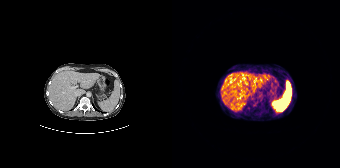
Technique: Two-panel axial: CT | PSMA PET, 68Ga-PSMA tracer. acquired on Siemens Biograph 64-4R TruePoint. slice position z = -434 mm.
Findings: Negative for PSMA-avid disease on this slice.